modality: PSMA PET/CT | tracer: 18F-PSMA | view: axial
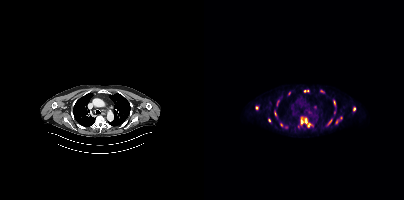
Coordinates are pixels of the whole 404×200 image, on the PET (right) panel. (showing 15 of 20 foci) PSMA-avid tumor lesion bounding boxes (x1, y1, x2, y2): x1=305 y1=118 x2=313 y2=126 | x1=301 y1=117 x2=303 y2=124 | x1=333 y1=100 x2=335 y2=105 | x1=328 y1=119 x2=332 y2=124 | x1=277 y1=100 x2=279 y2=105 | x1=353 y1=107 x2=354 y2=111. Small PSMA-avid foci (2 to 4 PET voxels across) near (center x, center y): (315, 107) | (321, 91) | (336, 121) | (289, 93) | (256, 107) | (275, 113) | (341, 118) | (269, 120) | (304, 91).